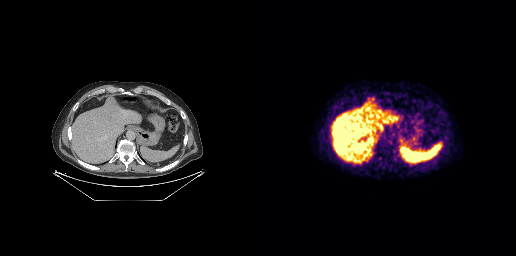
No tumor lesions annotated on this slice. Two-panel axial: CT | PSMA PET, 18F tracer.